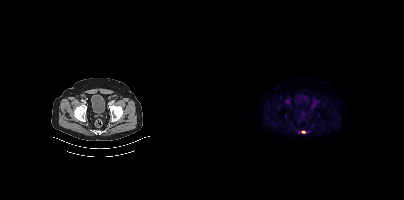
{"modality":"PSMA PET/CT","view":"axial","tracer":"18F-PSMA","image_size":[404,200],"boxes_on":"pet_panel","coord_format":"x0,y0,x1,y1","partial":true,"lesion_bboxes":[[301,131,305,133]]}